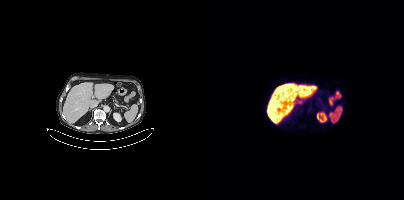
- Left: CT. Right: PSMA PET, same axial level, [18F]PSMA-1007 tracer
- slice position z = 68 mm
Findings: This slice has no annotated PSMA-avid lesion.